Paired axial CT (left) and PSMA PET (right), [18F]PSMA-1007 tracer. Acquired on Siemens Biograph 64-4R TruePoint.
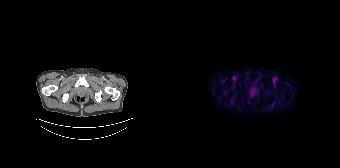
Negative for PSMA-avid disease on this slice.